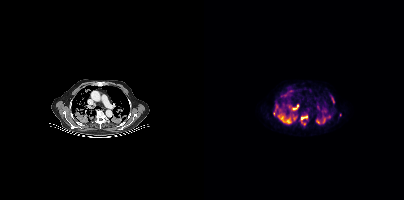
Paired axial CT (left) and PSMA PET (right), [18F]PSMA-1007 tracer. Acquired on Siemens Biograph mCT Flow 20. Slice position z = -489 mm. Coordinates are pixels of the whole 404×200 image, on the PET (right) panel. (showing 12 of 13 foci) PSMA-avid tumor lesion bounding boxes (x0,y0,x1,y1): [277,113,291,123]; [287,104,298,110]; [301,115,307,120]; [273,105,277,115]; [293,114,296,120]; [316,119,319,123]; [332,97,334,102]; [323,118,325,122]. Small PSMA-avid foci (2 to 4 PET voxels across) near (center x, center y): (318, 106); (340, 114); (279, 110); (304, 123).